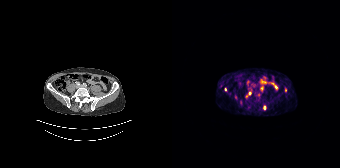
Findings: Coordinates are pixels of the whole 340×168 image, on the PET (right) panel. (showing 6 of 9 foci) PSMA-avid tumor lesion bounding box (x0, y0)-(x1, y1): (260, 87)-(263, 91). Small PSMA-avid foci (2 to 4 PET voxels across) near (center x, center y): (235, 96) / (264, 107) / (249, 93) / (229, 93) / (258, 94).
- Two-panel axial: CT | PSMA PET, 68Ga-PSMA tracer
- PET matrix 168×168, 4.1 mm in-plane voxel size